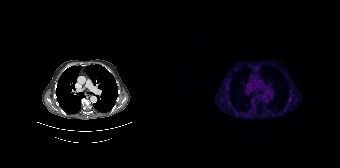
{"image_size":[340,168],"boxes_on":"pet_panel","coord_format":"x0,y0,x1,y1","lesion_bboxes":[],"small_foci_centers":[[229,102],[290,91],[227,87],[290,98],[237,112]],"modality":"PSMA PET/CT","view":"axial","tracer":"68Ga-PSMA"}